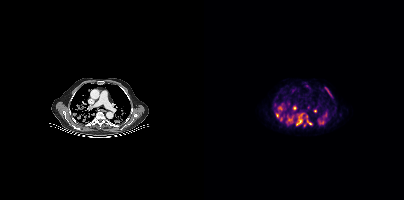
modality: PSMA PET/CT | tracer: 18F-PSMA | view: axial | PET matrix: 200×200
Coordinates are pixels of the whole 404×200 image, on the PET (right) panel. (showing 12 of 14 foci) PSMA-avid tumor lesion bounding boxes (x1, y1, x2, y2): x1=296 y1=114 x2=302 y2=125; x1=278 y1=106 x2=282 y2=110; x1=325 y1=87 x2=331 y2=96; x1=288 y1=116 x2=293 y2=120; x1=276 y1=113 x2=279 y2=117; x1=307 y1=120 x2=312 y2=124; x1=292 y1=107 x2=296 y2=109. Small PSMA-avid foci (2 to 4 PET voxels across) near (center x, center y): (281, 118); (321, 122); (315, 111); (305, 124); (288, 103).